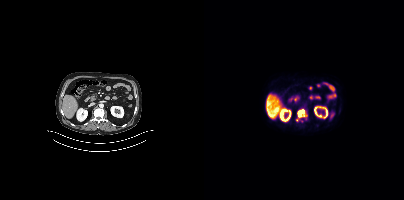
Coordinates are pixels of the whole 404×200 image, on the PET (right) panel. (showing 1 of 2 foci) PSMA-avid tumor lesion bounding box (x0, y0)-(x1, y1): (296, 109)-(307, 121).